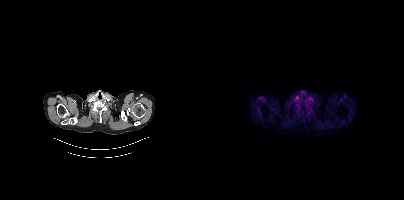
No PSMA-avid tumor lesions on this slice. Two-panel axial: CT | PSMA PET, 18F-PSMA tracer. Acquired on Siemens Biograph mCT Flow 20. Slice 389 of 454.